Two-panel axial: CT | PSMA PET, [18F]PSMA-1007 tracer. Slice 76 of 299.
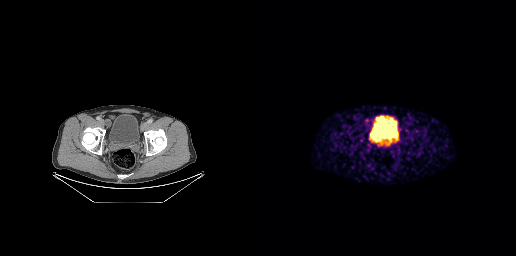
Coordinates are pixels of the whole 516×256 image, on the PET (right) panel. PSMA-avid tumor lesion bounding box (x0, y0)-(x1, y1): (374, 135)-(384, 145).